modality: PSMA PET/CT | tracer: [18F]PSMA-1007 | view: axial | PET matrix: 200×200
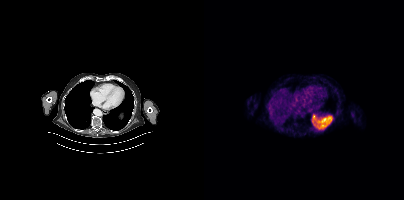
This slice has no annotated PSMA-avid lesion.